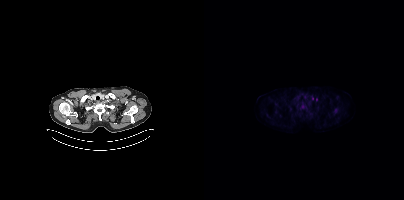
{"modality":"PSMA PET/CT","view":"axial","tracer":"18F-PSMA","image_size":[404,200],"boxes_on":"pet_panel","coord_format":"x0,y0,x1,y1","lesion_bboxes":[],"small_foci_centers":[[302,106]]}